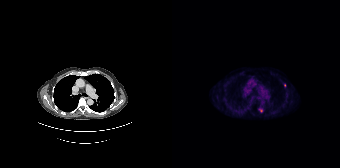
Two-panel axial: CT | PSMA PET, 18F-PSMA tracer. Coordinates are pixels of the whole 340×168 image, on the PET (right) panel. Small PSMA-avid foci (2 to 4 PET voxels across) near (center x, center y): (260, 110) | (284, 85).